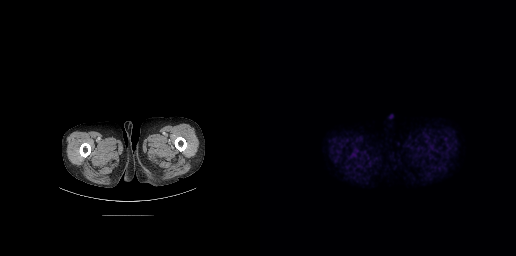
Findings: No PSMA-avid tumor lesions on this slice.
Technique: Two-panel axial: CT | PSMA PET, [18F]PSMA-1007 tracer. acquired on GE Discovery 690.